- Paired axial CT (left) and PSMA PET (right), [18F]PSMA-1007 tracer
- slice 396 of 427
- face de-identified by blanking a block of the head
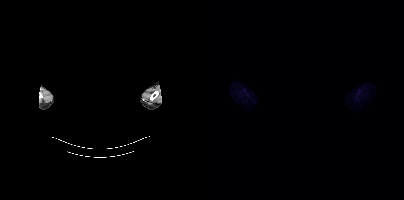
Findings: No PSMA-avid tumor lesions on this slice.